Left: CT. Right: PSMA PET, same axial level, [18F]PSMA-1007 tracer. Acquired on Siemens Biograph mCT Flow 20.
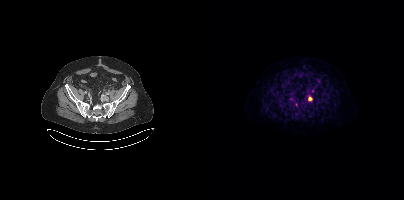
Coordinates are pixels of the whole 404×200 image, on the PET (right) panel. PSMA-avid tumor lesion bounding box (x0,y0,x1,y1): [308,97,311,101]. Small PSMA-avid focus (2 to 4 PET voxels across) near (center x, center y): (311, 112).